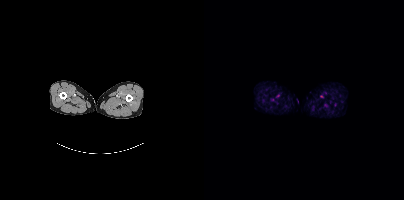
Negative for PSMA-avid disease on this slice.